Technique: Paired axial CT (left) and PSMA PET (right), 18F-PSMA tracer. acquired on GE Discovery 690. slice position z = -904 mm. PET matrix 256×256, 2.7 mm in-plane voxel size.
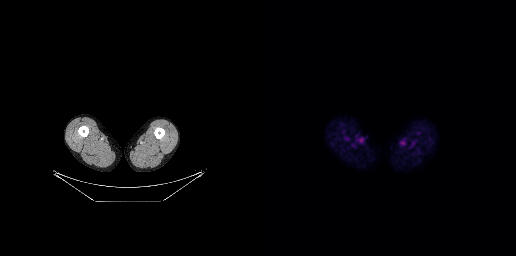
Findings: This slice has no annotated PSMA-avid lesion.